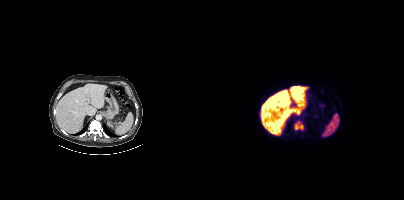
{"modality":"PSMA PET/CT","view":"axial","tracer":"18F-PSMA","image_size":[404,200],"boxes_on":"pet_panel","coord_format":"x0,y0,x1,y1","lesion_bboxes":[[294,121,303,130]]}